modality: PSMA PET/CT | tracer: 18F | view: axial | PET matrix: 200×200
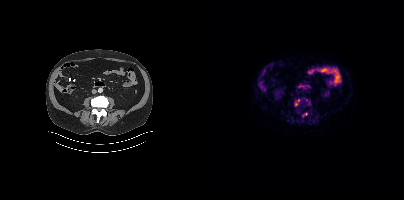
Coordinates are pixels of the whole 404×200 image, on the PET (right) panel. (showing 1 of 3 foci) PSMA-avid tumor lesion bounding box (x0, y0)-(x1, y1): (295, 99)-(299, 105).